modality: PSMA PET/CT | tracer: 18F-PSMA | view: axial
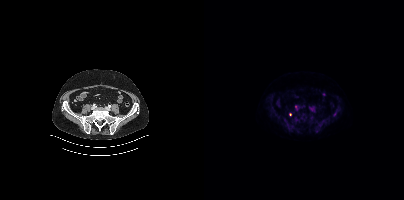
Coordinates are pixels of the whole 404×200 image, on the PET (right) panel. Small PSMA-avid focus (2 to 4 PET voxels across) near (center x, center y): (290, 114).